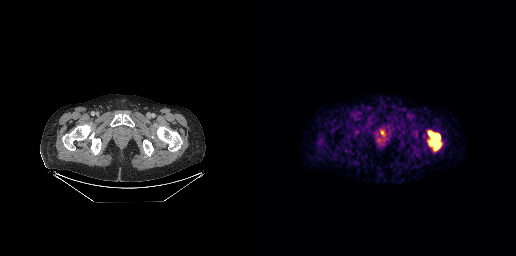
Coordinates are pixels of the whole 516×256 image, on the PET (right) panel. PSMA-avid tumor lesion bounding box (x0,y0,x1,y1): [428,131,441,150]. Paired axial CT (left) and PSMA PET (right), [68Ga]Ga-PSMA-11 tracer.